De-identified by setting a box covering the face to black before release.
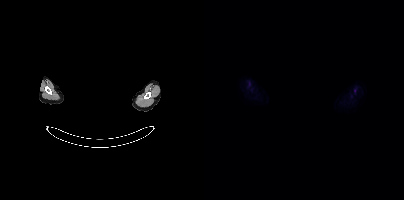
No tumor lesions annotated on this slice.